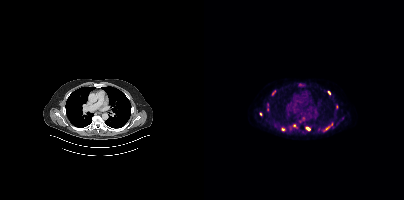
Paired axial CT (left) and PSMA PET (right), 18F tracer. Slice 309 of 444. PET matrix 200×200, 4.1 mm in-plane voxel size. Coordinates are pixels of the whole 404×200 image, on the PET (right) panel. (showing 6 of 7 foci) PSMA-avid tumor lesion bounding box (x0, y0)-(x1, y1): (305, 127)-(310, 130). Small PSMA-avid foci (2 to 4 PET voxels across) near (center x, center y): (282, 129) / (329, 92) / (294, 125) / (260, 114) / (326, 128).